- Left: CT. Right: PSMA PET, same axial level, 18F tracer
- acquired on GE Discovery 690
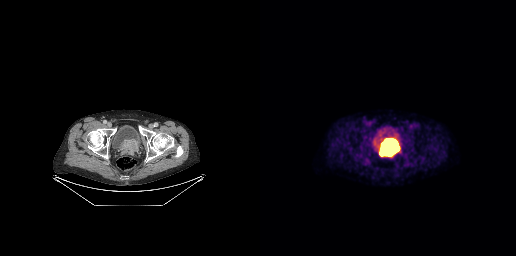
Findings: Coordinates are pixels of the whole 516×256 image, on the PET (right) panel. PSMA-avid tumor lesion bounding box (x0, y0)-(x1, y1): (380, 140)-(397, 155).